- Paired axial CT (left) and PSMA PET (right), [68Ga]Ga-PSMA-11 tracer
- slice 120 of 263
- PET matrix 256×256, 2.7 mm in-plane voxel size
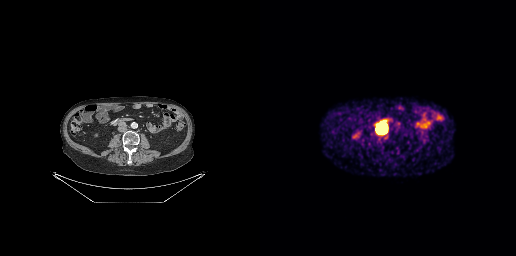
Findings: Coordinates are pixels of the whole 516×256 image, on the PET (right) panel. PSMA-avid tumor lesion bounding box (x0, y0)-(x1, y1): (377, 125)-(385, 132).